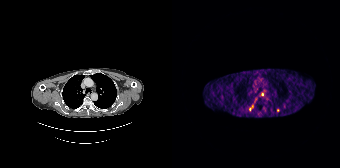
Paired axial CT (left) and PSMA PET (right), [68Ga]Ga-PSMA-11 tracer. Slice position z = -234 mm. PET matrix 168×168, 4.1 mm in-plane voxel size. Only PSMA-avid lesion pieces thinner than 2 PET voxels on this slice (not listed).